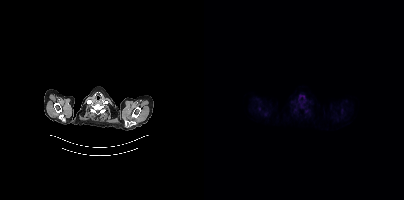
Coordinates are pixels of the whole 404×200 image, on the PET (right) panel. Small PSMA-avid focus (2 to 4 PET voxels across) near (center x, center y): (306, 111). Left: CT. Right: PSMA PET, same axial level, [18F]PSMA-1007 tracer. Acquired on Siemens Biograph mCT Flow 20.